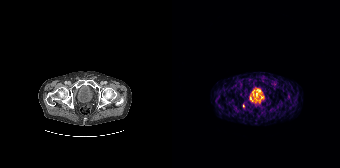
Coordinates are pixels of the whole 340×168 image, on the PET (right) panel. Small PSMA-avid focus (2 to 4 PET voxels across) near (center x, center y): (243, 105).
modality: PSMA PET/CT | tracer: 68Ga | view: axial